Left: CT. Right: PSMA PET, same axial level, [68Ga]Ga-PSMA-11 tracer. Slice 98 of 195.
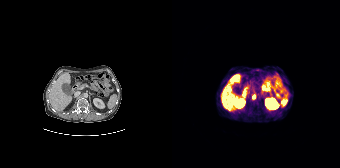
Coordinates are pixels of the whole 340×168 image, on the PET (right) panel. Small PSMA-avid focus (2 to 4 PET voxels across) near (center x, center y): (254, 96).